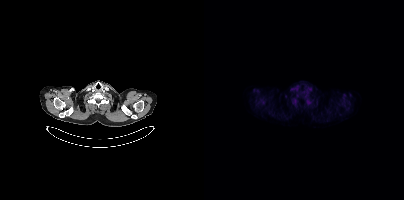
Two-panel axial: CT | PSMA PET, 18F-PSMA tracer. No PSMA-avid tumor lesions on this slice.